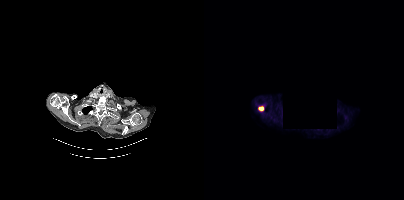
Some pixels were blanked for anonymization.
Coordinates are pixels of the whole 404×200 image, on the PET (right) panel. PSMA-avid tumor lesion bounding box (x1, y1, x2, y2): x1=258 y1=106 x2=263 y2=110.